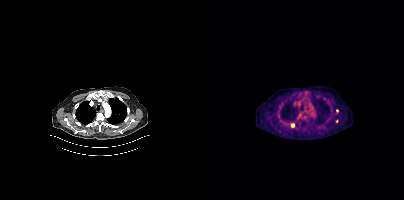
Findings: Coordinates are pixels of the whole 404×200 image, on the PET (right) panel. (showing 3 of 4 foci) Small PSMA-avid foci (2 to 4 PET voxels across) near (center x, center y): (293, 125), (336, 121), (335, 113).
Technique: Paired axial CT (left) and PSMA PET (right), 18F-PSMA tracer. acquired on Siemens Biograph mCT Flow 20. PET matrix 200×200, 4.1 mm in-plane voxel size.